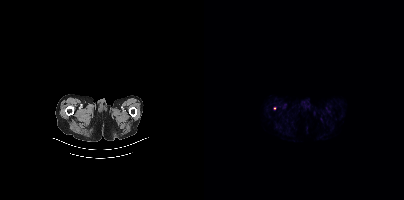
{"modality":"PSMA PET/CT","view":"axial","tracer":"68Ga-PSMA","image_size":[404,200],"boxes_on":"pet_panel","coord_format":"x0,y0,x1,y1","lesion_bboxes":[],"small_foci_centers":[[274,108]]}